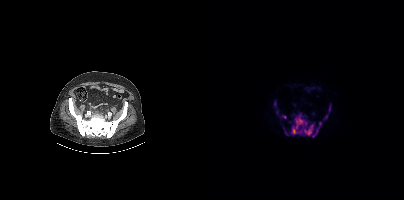
{"image_size":[404,200],"boxes_on":"pet_panel","coord_format":"x0,y0,x1,y1","partial":true,"lesion_bboxes":[[290,113,321,137],[329,104,330,111],[282,115,286,118],[324,115,327,119],[285,131,288,135]],"small_foci_centers":[[274,103]],"modality":"PSMA PET/CT","view":"axial","tracer":"18F"}